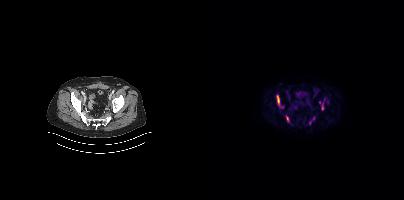
modality: PSMA PET/CT | tracer: 18F-PSMA | view: axial | PET matrix: 200×200
Coordinates are pixels of the whole 404×200 image, on the PET (right) panel. PSMA-avid tumor lesion bounding box (x0,y0,x1,y1): [277,95,279,105]. Small PSMA-avid foci (2 to 4 PET voxels across) near (center x, center y): (322, 107); (287, 118).